modality: PSMA PET/CT | tracer: [68Ga]Ga-PSMA-11 | view: axial
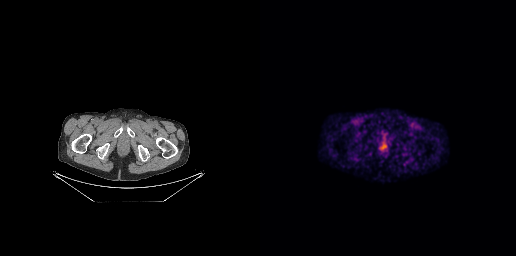
Negative for PSMA-avid disease on this slice.